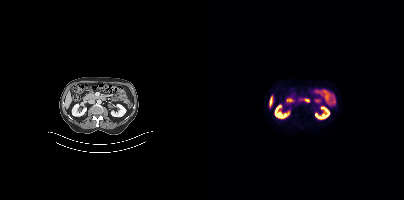
{"modality":"PSMA PET/CT","view":"axial","tracer":"[18F]PSMA-1007","image_size":[404,200],"boxes_on":"pet_panel","coord_format":"x0,y0,x1,y1","psma_avid_lesions":false}